Left: CT. Right: PSMA PET, same axial level, 18F-PSMA tracer. Acquired on Siemens Biograph mCT Flow 20.
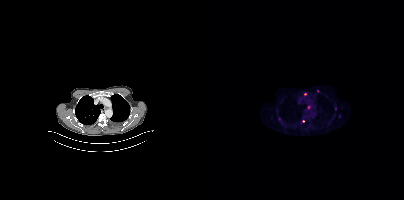
Coordinates are pixels of the whole 404×200 image, on the PET (right) panel. (showing 3 of 6 foci) Small PSMA-avid foci (2 to 4 PET voxels across) near (center x, center y): (309, 107) | (335, 108) | (303, 121).